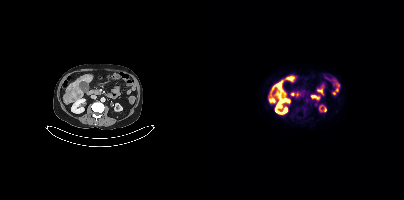
Coordinates are pixels of the whole 404×200 image, on the PET (right) panel. PSMA-avid tumor lesion bounding box (x0,y0,x1,y1): [277,82,281,86].